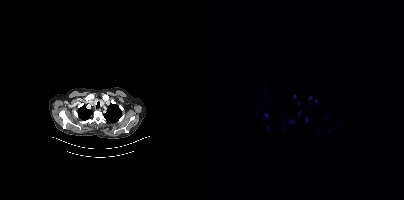
- Paired axial CT (left) and PSMA PET (right), 18F-PSMA tracer
- acquired on Siemens Biograph mCT Flow 20
- slice position z = -312 mm
- PET matrix 200×200, 4.1 mm in-plane voxel size
Findings: Coordinates are pixels of the whole 404×200 image, on the PET (right) panel. PSMA-avid tumor lesion bounding boxes (x0,y0,x1,y1): [305,116,308,122]; [308,96,311,100]; [298,111,300,116]; [298,101,299,106]. Small PSMA-avid foci (2 to 4 PET voxels across) near (center x, center y): (266, 115); (294, 95).